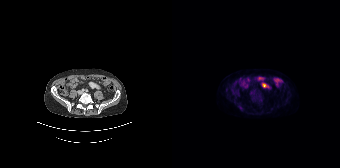
This slice has no annotated PSMA-avid lesion.